Two-panel axial: CT | PSMA PET, 18F tracer.
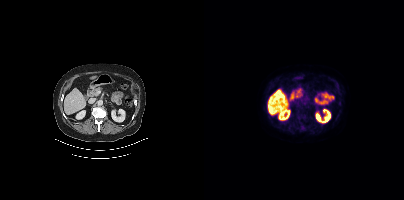
Coordinates are pixels of the whole 404×200 image, on the PET (right) panel. PSMA-avid tumor lesion bounding boxes (x0, y0)-(x1, y1): (301, 124)-(305, 128) / (296, 111)-(301, 116). Small PSMA-avid focus (2 to 4 PET voxels across) near (center x, center y): (339, 103).